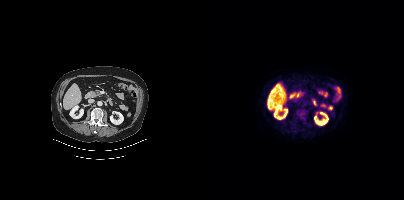
Technique: Paired axial CT (left) and PSMA PET (right), [18F]PSMA-1007 tracer. slice position z = -598 mm.
Findings: No PSMA-avid tumor lesions on this slice.